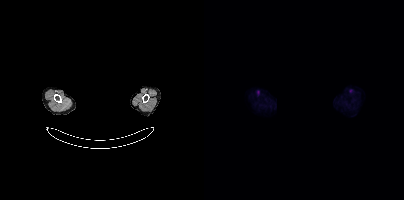
modality: PSMA PET/CT | tracer: 18F-PSMA | view: axial | PET matrix: 200×200 | de-identification: facial region redacted
Negative for PSMA-avid disease on this slice.